Any black rectangle over the head is a privacy mask, not anatomy. Two-panel axial: CT | PSMA PET, 18F tracer. Acquired on Siemens Biograph mCT Flow 20. Slice 347 of 377.
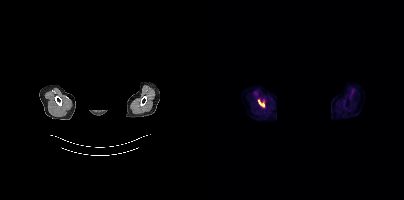
Coordinates are pixels of the whole 404×200 image, on the PET (right) panel. PSMA-avid tumor lesion bounding boxes:
| # | x0 | y0 | x1 | y1 |
|---|---|---|---|---|
| 1 | 258 | 100 | 264 | 106 |